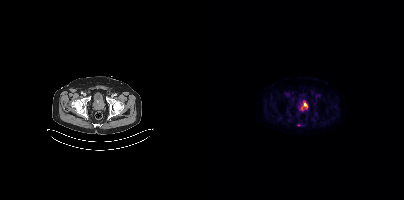
Only PSMA-avid lesion pieces thinner than 2 PET voxels on this slice (not listed).